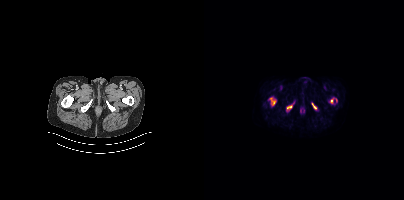
{"modality":"PSMA PET/CT","view":"axial","tracer":"[18F]PSMA-1007","image_size":[404,200],"boxes_on":"pet_panel","coord_format":"x0,y0,x1,y1","partial":true,"lesion_bboxes":[[287,105,292,109],[312,103,316,109],[330,98,333,103]],"small_foci_centers":[[273,102]]}